Left: CT. Right: PSMA PET, same axial level, 18F-PSMA tracer. Slice 272 of 425. PET matrix 200×200, 4.1 mm in-plane voxel size.
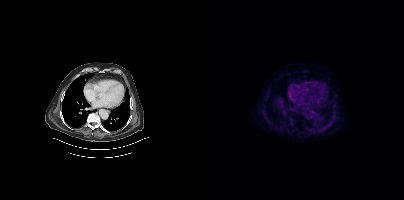
Negative for PSMA-avid disease on this slice.